Two-panel axial: CT | PSMA PET, 18F-PSMA tracer. Slice 35 of 417. PET matrix 200×200, 4.1 mm in-plane voxel size.
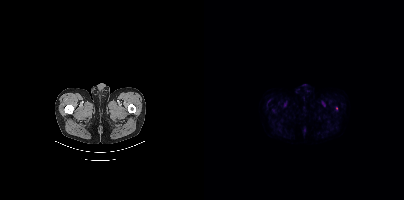
Negative for PSMA-avid disease on this slice.